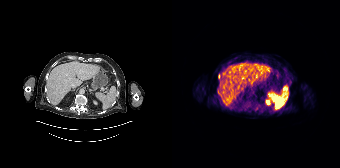
Two-panel axial: CT | PSMA PET, 68Ga-PSMA tracer. PET matrix 168×168, 4.1 mm in-plane voxel size. Only PSMA-avid lesion pieces thinner than 2 PET voxels on this slice (not listed).